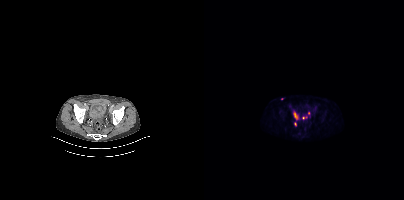
{"image_size":[404,200],"boxes_on":"pet_panel","coord_format":"x0,y0,x1,y1","partial":true,"lesion_bboxes":[[293,112,298,119]],"small_foci_centers":[[295,123],[303,118],[281,98],[308,112]],"modality":"PSMA PET/CT","view":"axial","tracer":"18F-PSMA"}